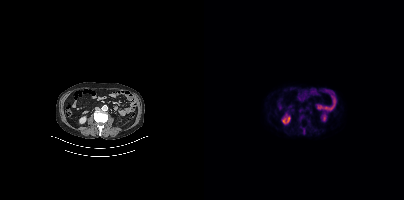
Findings: Coordinates are pixels of the whole 404×200 image, on the PET (right) panel. (showing 1 of 2 foci) PSMA-avid tumor lesion bounding box (x1, y1, x2, y2): x1=300 y1=126 x2=305 y2=134.
- Left: CT. Right: PSMA PET, same axial level, 18F tracer